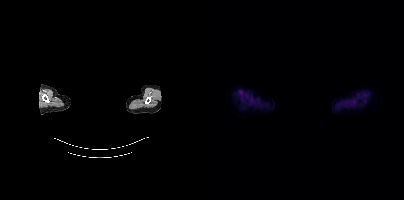
Findings: This slice has no annotated PSMA-avid lesion.
- facial anatomy redacted by setting a rectangular region of the head to black
- Two-panel axial: CT | PSMA PET, 18F-PSMA tracer
- slice position z = 558 mm
- PET matrix 200×200, 4.1 mm in-plane voxel size